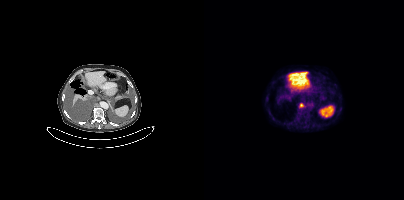
Coordinates are pixels of the whole 404×200 image, on the PET (right) panel. PSMA-avid tumor lesion bounding box (x1, y1, x2, y2): x1=299 y1=103 x2=304 y2=107.